Two-panel axial: CT | PSMA PET, 18F-PSMA tracer. Acquired on Siemens Biograph mCT Flow 20. PET matrix 200×200, 4.1 mm in-plane voxel size.
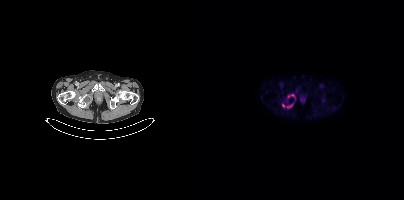
Coordinates are pixels of the whole 404×200 image, on the PET (right) panel. PSMA-avid tumor lesion bounding boxes:
| # | x0 | y0 | x1 | y1 |
|---|---|---|---|---|
| 1 | 288 | 103 | 293 | 108 |
Small PSMA-avid foci (2 to 4 PET voxels across) near (center x, center y): (283, 105); (292, 94); (288, 96); (294, 98).